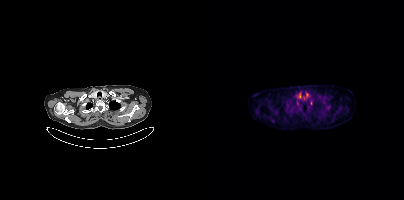
Two-panel axial: CT | PSMA PET, 18F tracer. Acquired on Siemens Biograph mCT Flow 20. PET matrix 200×200, 4.1 mm in-plane voxel size. Only PSMA-avid lesion pieces thinner than 2 PET voxels on this slice (not listed).